modality: PSMA PET/CT | tracer: [18F]PSMA-1007 | view: axial | PET matrix: 200×200
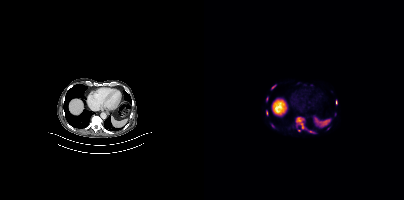
Coordinates are pixels of the whole 404×200 image, on the PET (right) panel. PSMA-avid tumor lesion bounding boxes (x1, y1, x2, y2): x1=296 y1=117 x2=305 y2=129 / x1=310 y1=131 x2=314 y2=133. Small PSMA-avid foci (2 to 4 PET voxels across) near (center x, center y): (267, 98) / (273, 125) / (336, 101) / (266, 112) / (299, 130) / (273, 87).